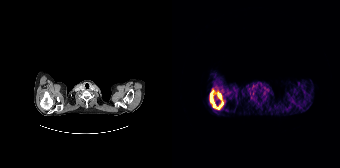
Coordinates are pixels of the whole 340×168 image, on the PET (right) panel. PSMA-avid tumor lesion bounding box (x0,y0,x1,y1): [210,89,224,109].